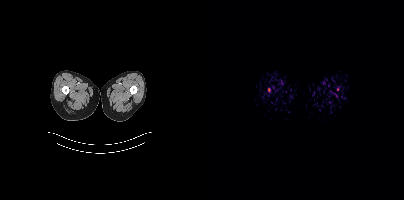
Findings: Coordinates are pixels of the whole 404×200 image, on the PET (right) panel. Small PSMA-avid foci (2 to 4 PET voxels across) near (center x, center y): (269, 90) | (337, 89).
Technique: Two-panel axial: CT | PSMA PET, 18F tracer. acquired on Siemens Biograph mCT Flow 20. slice 1 of 429.